Two-panel axial: CT | PSMA PET, 18F-PSMA tracer. PET matrix 200×200, 4.1 mm in-plane voxel size.
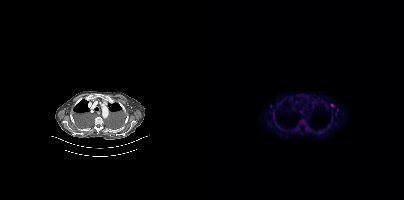
Coordinates are pixels of the whole 404×200 image, on the PET (right) panel. (showing 4 of 5 foci) Small PSMA-avid foci (2 to 4 PET voxels across) near (center x, center y): (301, 111); (332, 105); (270, 106); (320, 132).